Two-panel axial: CT | PSMA PET, [18F]PSMA-1007 tracer. PET matrix 168×168, 4.1 mm in-plane voxel size.
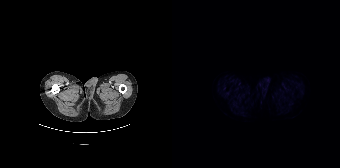
Negative for PSMA-avid disease on this slice.